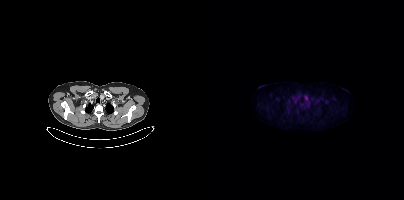
modality: PSMA PET/CT | tracer: [18F]PSMA-1007 | view: axial | PET matrix: 200×200
No tumor lesions annotated on this slice.